Technique: Left: CT. Right: PSMA PET, same axial level, [18F]PSMA-1007 tracer. acquired on Siemens Biograph mCT Flow 20. slice position z = -690 mm. PET matrix 200×200, 4.1 mm in-plane voxel size.
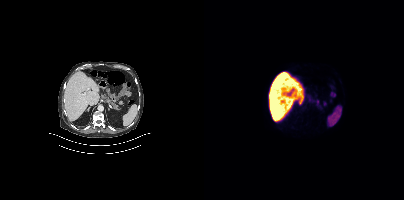
Findings: No PSMA-avid tumor lesions on this slice.